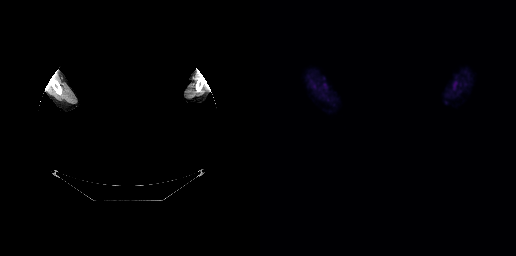
No PSMA-avid tumor lesions on this slice.
Privacy masking over the head, with the pixels inside a rectangle set to black.